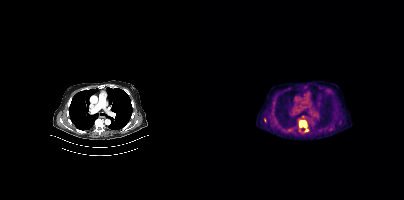
{"modality":"PSMA PET/CT","view":"axial","tracer":"[18F]PSMA-1007","image_size":[404,200],"boxes_on":"pet_panel","coord_format":"x0,y0,x1,y1","lesion_bboxes":[[299,121,306,126]],"small_foci_centers":[[299,129],[306,130]]}